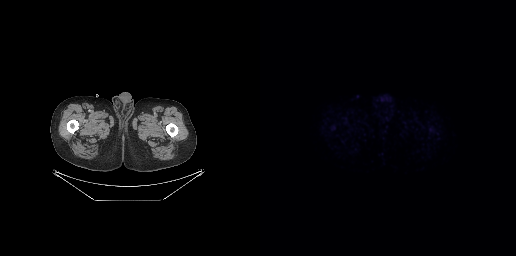
- Left: CT. Right: PSMA PET, same axial level, 18F tracer
- acquired on GE Discovery 690
- slice position z = -834 mm
Findings: No tumor lesions annotated on this slice.